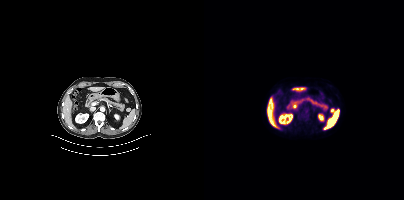
Coordinates are pixels of the whole 404×200 image, on the PET (right) panel. Small PSMA-avid focus (2 to 4 PET voxels across) near (center x, center y): (332, 110).